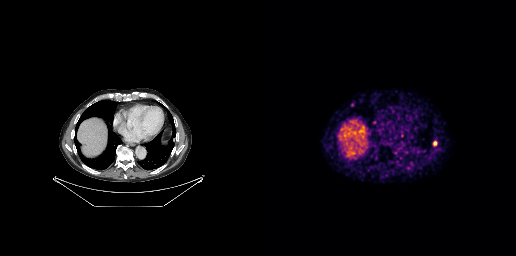
{"modality":"PSMA PET/CT","view":"axial","tracer":"68Ga","image_size":[516,256],"boxes_on":"pet_panel","coord_format":"x0,y0,x1,y1","lesion_bboxes":[[433,141,436,145]],"small_foci_centers":[[352,104]]}